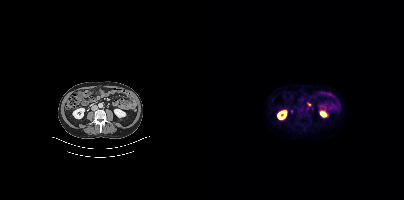
- Left: CT. Right: PSMA PET, same axial level, 18F tracer
- acquired on Siemens Biograph mCT Flow 20
- PET matrix 200×200, 4.1 mm in-plane voxel size
Findings: Coordinates are pixels of the whole 404×200 image, on the PET (right) panel. Small PSMA-avid focus (2 to 4 PET voxels across) near (center x, center y): (308, 104).